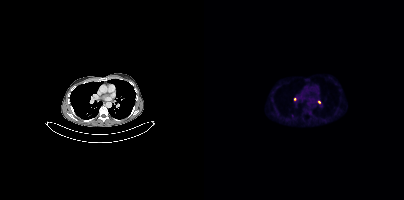
Coordinates are pixels of the whole 404×200 image, on the PET (right) panel. Small PSMA-avid foci (2 to 4 PET voxels across) near (center x, center y): (319, 102) / (294, 99) / (310, 118) / (293, 116).